Technique: Left: CT. Right: PSMA PET, same axial level, [18F]PSMA-1007 tracer. acquired on Siemens Biograph mCT Flow 20. slice 258 of 389.
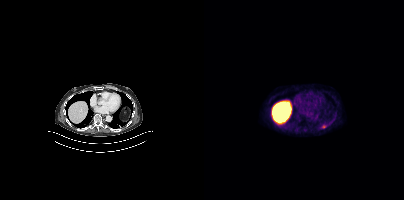
Findings: Coordinates are pixels of the whole 404×200 image, on the PET (right) panel. PSMA-avid tumor lesion bounding box (x0,y0,x1,y1): [321,125,326,128].